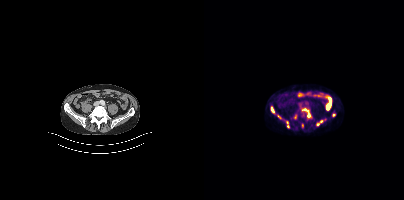
modality: PSMA PET/CT | tracer: [18F]PSMA-1007 | view: axial
Coordinates are pixels of the whole 404×200 image, on the PET (right) panel. (showing 6 of 8 foci) PSMA-avid tumor lesion bounding boxes (x0,y0,x1,y1): [302,108,310,117], [271,107,274,112], [286,121,289,127], [317,120,322,125]. Small PSMA-avid foci (2 to 4 PET voxels across) near (center x, center y): (333, 114), (278, 116).